Two-panel axial: CT | PSMA PET, 18F-PSMA tracer. PET matrix 200×200, 4.1 mm in-plane voxel size.
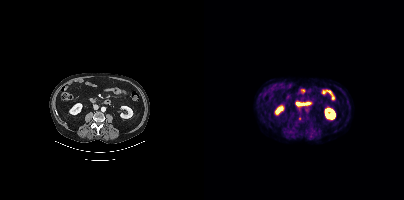
Coordinates are pixels of the whole 404×200 image, on the PET (right) panel. Small PSMA-avid focus (2 to 4 PET voxels across) near (center x, center y): (300, 118).